Paired axial CT (left) and PSMA PET (right), 68Ga tracer. PET matrix 168×168, 4.1 mm in-plane voxel size.
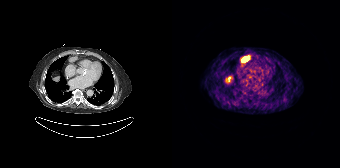
Coordinates are pixels of the whole 340×168 image, on the PET (right) panel. PSMA-avid tumor lesion bounding box (x0,y0,x1,y1): [242,56,248,61].